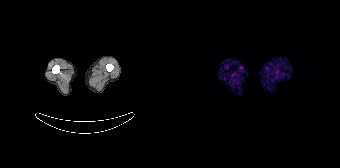
No tumor lesions annotated on this slice. Two-panel axial: CT | PSMA PET, [68Ga]Ga-PSMA-11 tracer. Slice position z = -1380 mm.